Technique: Paired axial CT (left) and PSMA PET (right), [18F]PSMA-1007 tracer. slice 276 of 409.
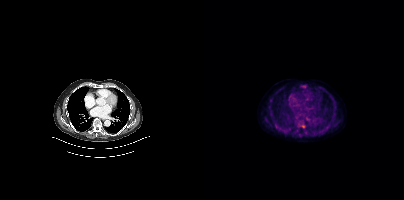
Findings: Coordinates are pixels of the whole 404×200 image, on the PET (right) panel. PSMA-avid tumor lesion bounding box (x0,y0,x1,y1): [300,123,305,128].